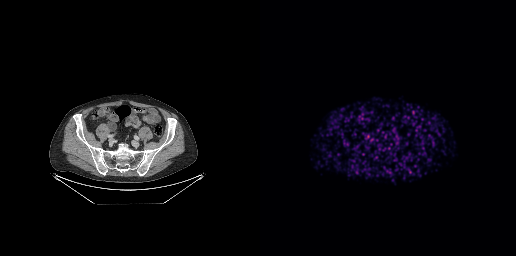
Two-panel axial: CT | PSMA PET, 68Ga tracer. PET matrix 256×256, 2.7 mm in-plane voxel size. This slice has no annotated PSMA-avid lesion.